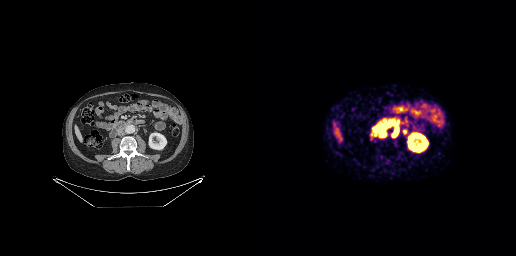
Coordinates are pixels of the whole 516×256 image, on the PET (right) panel. PSMA-avid tumor lesion bounding boxes (x0,y0,x1,y1): [393,127,398,136], [379,132,385,137], [384,124,388,128].